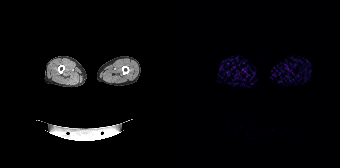
No tumor lesions annotated on this slice. Two-panel axial: CT | PSMA PET, 68Ga tracer. Acquired on Siemens Biograph 64-4R TruePoint. Slice position z = -1190 mm. PET matrix 168×168, 4.1 mm in-plane voxel size.